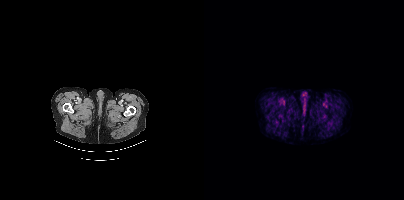
Paired axial CT (left) and PSMA PET (right), 18F tracer. Slice position z = -951 mm. This slice has no annotated PSMA-avid lesion.